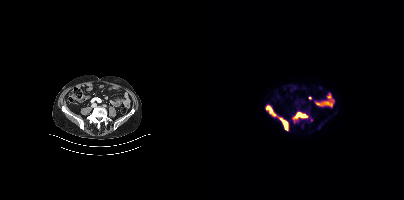
- Paired axial CT (left) and PSMA PET (right), 18F-PSMA tracer
- slice 148 of 423
- PET matrix 200×200, 4.1 mm in-plane voxel size
Findings: Coordinates are pixels of the whole 404×200 image, on the PET (right) panel. PSMA-avid tumor lesion bounding boxes (x1, y1, x2, y2): x1=279 y1=117 x2=288 y2=130; x1=266 y1=105 x2=276 y2=116; x1=295 y1=112 x2=307 y2=117; x1=308 y1=116 x2=312 y2=121. Small PSMA-avid focus (2 to 4 PET voxels across) near (center x, center y): (295, 120).